- Paired axial CT (left) and PSMA PET (right), [18F]PSMA-1007 tracer
- acquired on Siemens Biograph mCT Flow 20
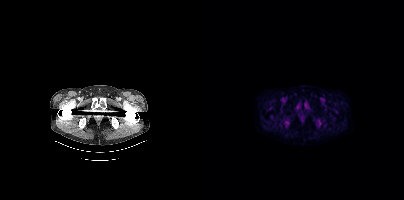
Findings: No tumor lesions annotated on this slice.